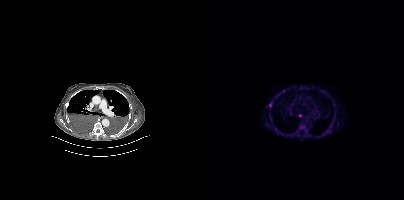
{"modality":"PSMA PET/CT","view":"axial","tracer":"18F","image_size":[404,200],"boxes_on":"pet_panel","coord_format":"x0,y0,x1,y1","partial":true,"lesion_bboxes":[[299,124,304,130],[269,102,272,107]],"small_foci_centers":[[306,131]]}